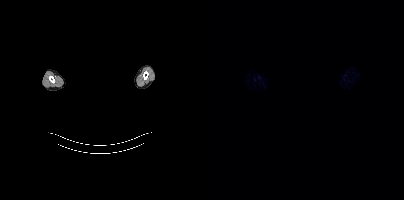
Facial anatomy redacted by setting a rectangular region of the head to black. Two-panel axial: CT | PSMA PET, 18F tracer. Slice 409 of 413. No PSMA-avid tumor lesions on this slice.